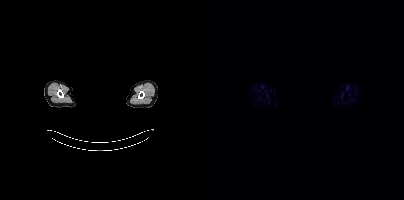
De-identified by setting a box covering the face to black before release.
This slice has no annotated PSMA-avid lesion.